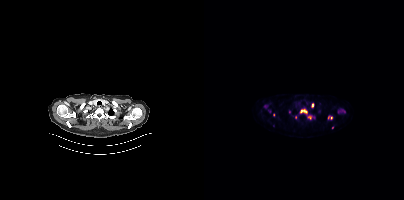
modality: PSMA PET/CT | tracer: 18F | view: axial | PET matrix: 200×200
Coordinates are pixels of the whole 404×200 image, on the PET (right) panel. (showing 4 of 8 foci) PSMA-avid tumor lesion bounding box (x1, y1, x2, y2): x1=300 y1=109 x2=307 y2=113. Small PSMA-avid foci (2 to 4 PET voxels across) near (center x, center y): (312, 105) / (309, 117) / (273, 114).